modality: PSMA PET/CT | tracer: 18F-PSMA | view: axial | PET matrix: 200×200
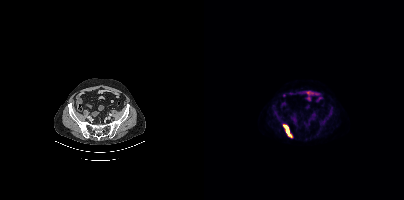
Coordinates are pixels of the whole 404×200 image, on the PET (right) panel. PSMA-avid tumor lesion bounding box (x0, y0)-(x1, y1): (283, 124)-(292, 137).